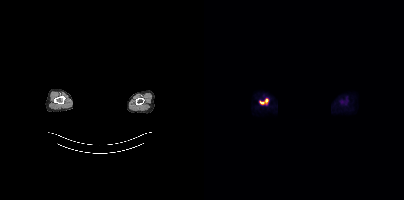
Findings: Coordinates are pixels of the whole 404×200 image, on the PET (right) panel. PSMA-avid tumor lesion bounding box (x1, y1, x2, y2): x1=259 y1=98 x2=268 y2=104.
- head region blanked for anonymization (face removed)
- Paired axial CT (left) and PSMA PET (right), 18F-PSMA tracer